Technique: Paired axial CT (left) and PSMA PET (right), 18F-PSMA tracer. PET matrix 200×200, 4.1 mm in-plane voxel size.
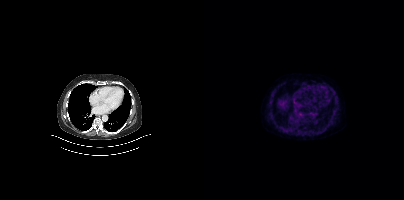
Findings: No PSMA-avid tumor lesions on this slice.